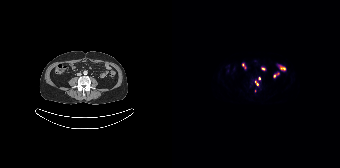
{"modality":"PSMA PET/CT","view":"axial","tracer":"[18F]PSMA-1007","image_size":[340,168],"boxes_on":"pet_panel","coord_format":"x0,y0,x1,y1","partial":true,"lesion_bboxes":[[255,80,258,86]],"small_foci_centers":[[259,78]]}